- Paired axial CT (left) and PSMA PET (right), 18F tracer
- slice position z = -640 mm
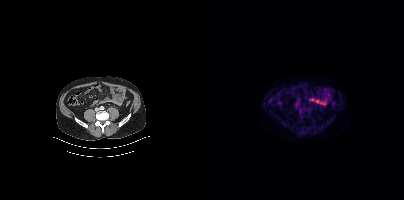
Findings: Negative for PSMA-avid disease on this slice.